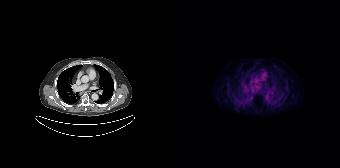
No PSMA-avid tumor lesions on this slice.